modality: PSMA PET/CT | tracer: 18F | view: axial | redaction: rectangular block over head set to black
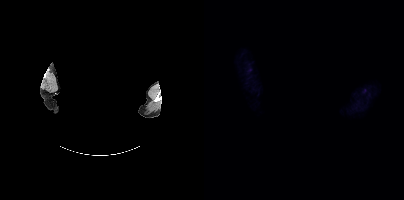
Negative for PSMA-avid disease on this slice.